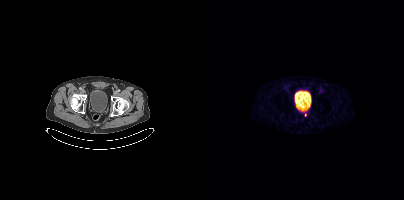
Coordinates are pixels of the whole 404×200 image, on the PET (right) panel. Small PSMA-avid focus (2 to 4 PET voxels across) near (center x, center y): (305, 114).